- Two-panel axial: CT | PSMA PET, 18F-PSMA tracer
- acquired on Siemens Biograph mCT Flow 20
- an anonymization step blacked out a rectangle over the head in this scan
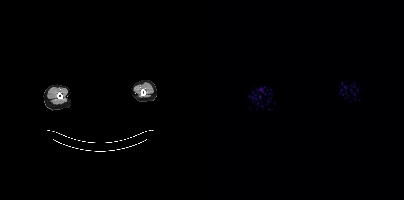
Findings: This slice has no annotated PSMA-avid lesion.